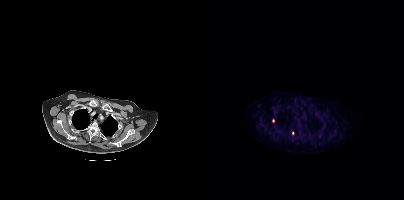
{"modality":"PSMA PET/CT","view":"axial","tracer":"18F-PSMA","image_size":[404,200],"boxes_on":"pet_panel","coord_format":"x0,y0,x1,y1","partial":true,"lesion_bboxes":[],"small_foci_centers":[[292,133]]}